Left: CT. Right: PSMA PET, same axial level, 68Ga tracer. Acquired on GE Discovery 690. PET matrix 256×256, 2.7 mm in-plane voxel size.
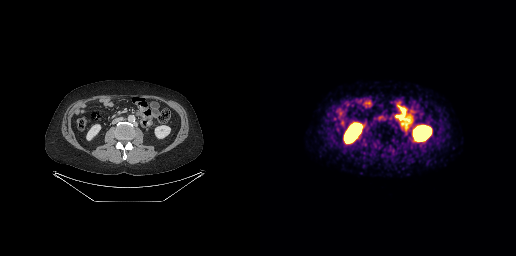
No tumor lesions annotated on this slice.